- Two-panel axial: CT | PSMA PET, 18F tracer
- slice 220 of 367
- PET matrix 200×200, 4.1 mm in-plane voxel size
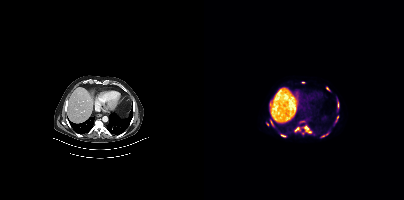
Findings: Coordinates are pixels of the whole 404×200 image, on the PET (right) panel. (showing 5 of 8 foci) PSMA-avid tumor lesion bounding boxes (x0, y0)-(x1, y1): (304, 126)-(311, 132); (295, 127)-(299, 131); (281, 134)-(285, 136). Small PSMA-avid foci (2 to 4 PET voxels across) near (center x, center y): (323, 135); (327, 88).